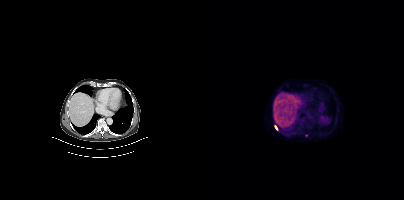
Findings: Coordinates are pixels of the whole 404×200 image, on the PET (right) panel. (showing 1 of 2 foci) PSMA-avid tumor lesion bounding box (x0, y0)-(x1, y1): (274, 125)-(277, 130).
- Paired axial CT (left) and PSMA PET (right), [18F]PSMA-1007 tracer